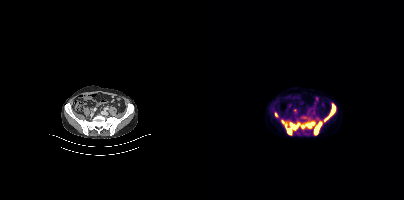
Coordinates are pixels of the whole 404×200 image, on the PET (right) panel. PSMA-avid tumor lesion bounding boxes (x0,y0,x1,y1): [282,120,322,134], [324,104,335,121]. Small PSMA-avid focus (2 to 4 PET voxels across) near (center x, center y): (276, 114).